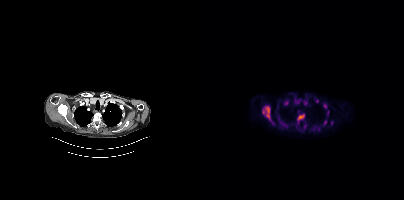
modality: PSMA PET/CT | tracer: [18F]PSMA-1007 | view: axial
Coordinates are pixels of the whole 404×200 image, on the PET (right) panel. PSMA-avid tumor lesion bounding boxes (x1, y1, x2, y2): x1=262 y1=106 x2=270 y2=118 / x1=298 y1=114 x2=304 y2=119 / x1=281 y1=121 x2=287 y2=126 / x1=284 y1=100 x2=288 y2=105 / x1=324 y1=120 x2=326 y2=125 / x1=327 y1=111 x2=329 y2=115. Small PSMA-avid foci (2 to 4 PET voxels across) near (center x, center y): (317, 100) / (331, 122) / (325, 106) / (304, 126).